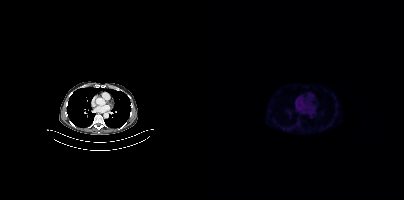
{"image_size":[404,200],"boxes_on":"pet_panel","coord_format":"x0,y0,x1,y1","psma_avid_lesions":false,"modality":"PSMA PET/CT","view":"axial","tracer":"[18F]PSMA-1007"}